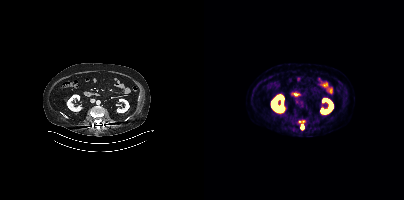
Paired axial CT (left) and PSMA PET (right), 18F-PSMA tracer. Acquired on Siemens Biograph mCT Flow 20. Slice 195 of 429. PET matrix 200×200, 4.1 mm in-plane voxel size.
Coordinates are pixels of the whole 404×200 image, on the PET (right) panel. PSMA-avid tumor lesion bounding boxes:
| # | x0 | y0 | x1 | y1 |
|---|---|---|---|---|
| 1 | 299 | 120 | 304 | 123 |
| 2 | 301 | 125 | 303 | 129 |